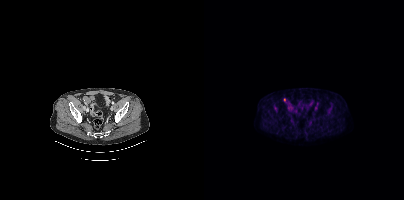
{"modality":"PSMA PET/CT","view":"axial","tracer":"[18F]PSMA-1007","image_size":[404,200],"boxes_on":"pet_panel","coord_format":"x0,y0,x1,y1","lesion_bboxes":[],"small_foci_centers":[[284,99]]}